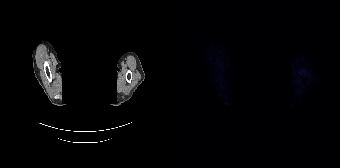
modality: PSMA PET/CT | tracer: 18F-PSMA | view: axial | deidentification: privacy mask over head
Negative for PSMA-avid disease on this slice.